modality: PSMA PET/CT | tracer: [18F]PSMA-1007 | view: axial
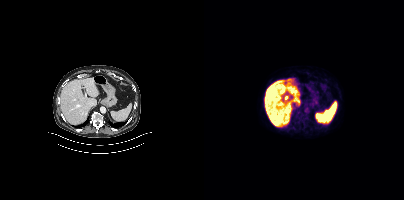
No tumor lesions annotated on this slice.